Left: CT. Right: PSMA PET, same axial level, 18F-PSMA tracer. Acquired on Siemens Biograph mCT Flow 20. Slice position z = -1016 mm. PET matrix 200×200, 4.1 mm in-plane voxel size.
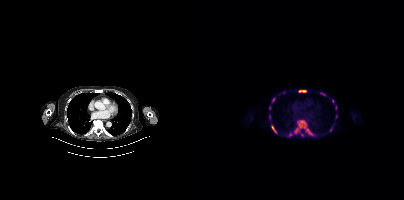
Coordinates are pixels of the whole 404×200 image, on the PET (right) panel. PSMA-avid tumor lesion bounding boxes (partial; 2 more foci not listed):
| # | x0 | y0 | x1 | y1 |
|---|---|---|---|---|
| 1 | 294 | 120 | 306 | 136 |
| 2 | 271 | 124 | 276 | 133 |
| 3 | 299 | 90 | 306 | 92 |
| 4 | 272 | 98 | 275 | 102 |
| 5 | 307 | 129 | 312 | 134 |
| 6 | 279 | 91 | 283 | 94 |
Small PSMA-avid foci (2 to 4 PET voxels across) near (center x, center y): (269, 107); (290, 134); (336, 108); (269, 116); (330, 130); (332, 101); (324, 94).